modality: PSMA PET/CT | tracer: [68Ga]Ga-PSMA-11 | view: axial
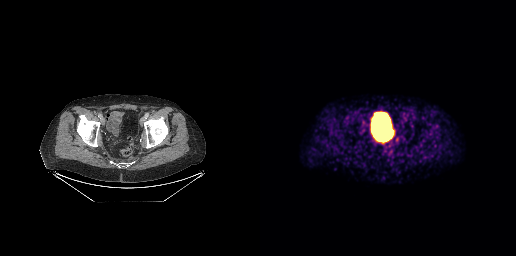
No PSMA-avid tumor lesions on this slice.